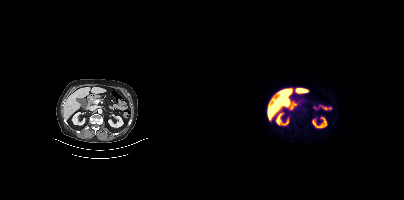
- Paired axial CT (left) and PSMA PET (right), 18F-PSMA tracer
- acquired on Siemens Biograph mCT Flow 20
Findings: No tumor lesions annotated on this slice.